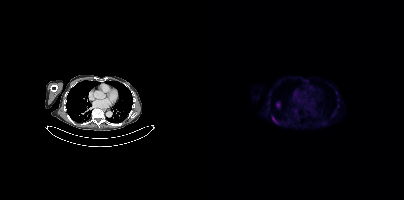
Coordinates are pixels of the whole 404×200 image, on the PET (right) panel. PSMA-avid tumor lesion bounding box (x0,y0,x1,y1): [272,117,276,122]. Two-panel axial: CT | PSMA PET, 18F tracer. Acquired on Siemens Biograph mCT Flow 20. PET matrix 200×200, 4.1 mm in-plane voxel size.